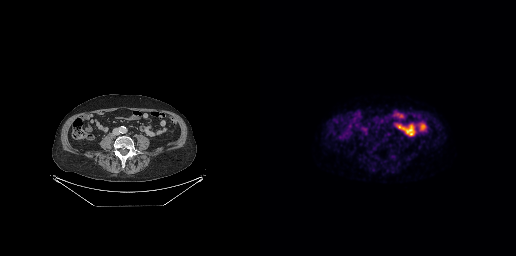
Findings: No PSMA-avid tumor lesions on this slice.
Technique: Paired axial CT (left) and PSMA PET (right), [18F]PSMA-1007 tracer. acquired on GE Discovery 690. slice position z = -526 mm.